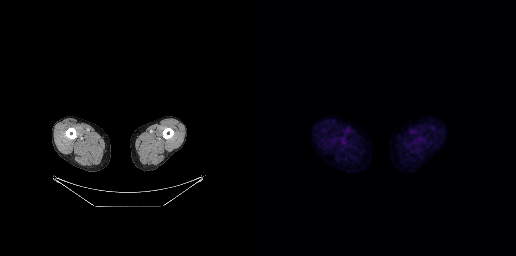
Findings: No PSMA-avid tumor lesions on this slice.
Technique: Paired axial CT (left) and PSMA PET (right), 18F-PSMA tracer. slice position z = -944 mm.